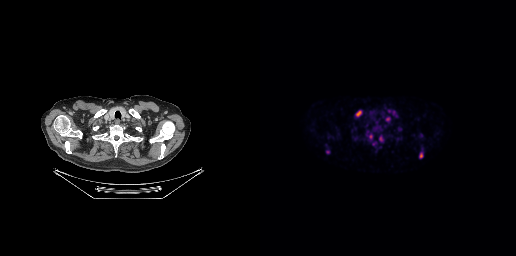
- Paired axial CT (left) and PSMA PET (right), 18F-PSMA tracer
- acquired on GE Discovery 690
Findings: Coordinates are pixels of the whole 516×256 image, on the PET (right) panel. (showing 8 of 10 foci) PSMA-avid tumor lesion bounding boxes (x0, y0)-(x1, y1): (419, 149)-(423, 158) | (356, 110)-(361, 116) | (385, 117)-(390, 122) | (392, 111)-(397, 116). Small PSMA-avid foci (2 to 4 PET voxels across) near (center x, center y): (389, 111) | (380, 138) | (370, 136) | (327, 151).